- Paired axial CT (left) and PSMA PET (right), 68Ga-PSMA tracer
- acquired on Siemens Biograph 64-4R TruePoint
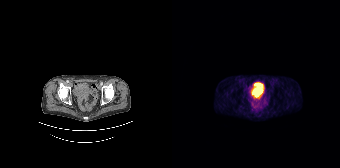
Findings: No tumor lesions annotated on this slice.